Two-panel axial: CT | PSMA PET, 18F-PSMA tracer. Acquired on Siemens Biograph mCT Flow 20. Slice position z = -1294 mm.
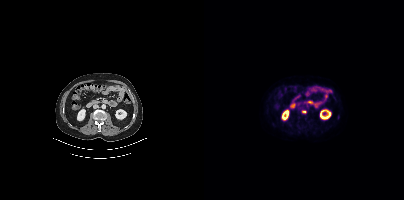
Coordinates are pixels of the whole 404×200 image, on the PET (right) panel. Small PSMA-avid focus (2 to 4 PET voxels across) near (center x, center y): (303, 111).